modality: PSMA PET/CT | tracer: 18F | view: axial | PET matrix: 200×200
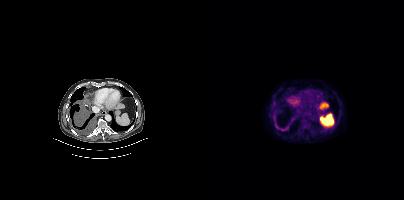
Coordinates are pixels of the whole 404×200 image, on the PET (right) panel. PSMA-avid tumor lesion bounding boxes (x1, y1, x2, y2): x1=275 y1=125 x2=288 y2=131 | x1=291 y1=117 x2=294 y2=121. Small PSMA-avid focus (2 to 4 PET voxels across) near (center x, center y): (275, 118).